modality: PSMA PET/CT | tracer: [68Ga]Ga-PSMA-11 | view: axial
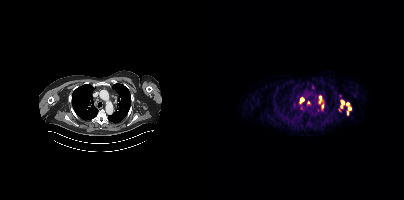
Coordinates are pixels of the whole 404×200 image, on the PET (right) panel. (showing 9 of 11 foci) PSMA-avid tumor lesion bounding boxes (x0,y0,x1,y1): [319,96,321,102], [300,98,303,102], [341,99,344,104]. Small PSMA-avid foci (2 to 4 PET voxels across) near (center x, center y): (349, 108), (308, 102), (341, 106), (347, 103), (321, 108), (347, 113).